Technique: Paired axial CT (left) and PSMA PET (right), [18F]PSMA-1007 tracer. slice position z = -192 mm.
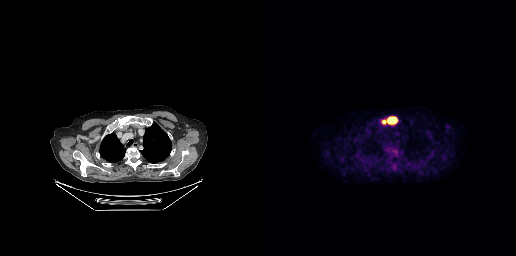
Findings: Coordinates are pixels of the whole 516×256 image, on the PET (right) panel. PSMA-avid tumor lesion bounding box (x0,y0,x1,y1): [388,117,396,123]. Small PSMA-avid focus (2 to 4 PET voxels across) near (center x, center y): (383, 121).